Paired axial CT (left) and PSMA PET (right), 18F-PSMA tracer. Slice position z = -1494 mm. PET matrix 200×200, 4.1 mm in-plane voxel size.
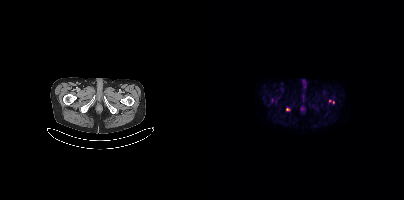
Coordinates are pixels of the whole 404×200 image, on the PET (right) panel. Small PSMA-avid foci (2 to 4 PET voxels across) near (center x, center y): (287, 109) | (271, 100) | (329, 100) | (333, 102).